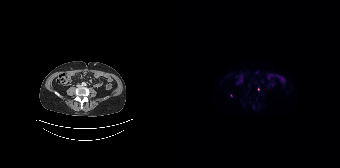
- Paired axial CT (left) and PSMA PET (right), 18F tracer
Findings: Coordinates are pixels of the whole 340×168 image, on the PET (right) panel. Small PSMA-avid foci (2 to 4 PET voxels across) near (center x, center y): (258, 89) | (231, 95).